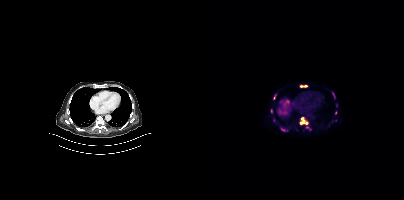
modality: PSMA PET/CT | tracer: 18F-PSMA | view: axial | PET matrix: 200×200
Coordinates are pixels of the whole 404×200 image, on the PET (right) panel. (showing 4 of 6 foci) PSMA-avid tumor lesion bounding boxes (x0, y0)-(x1, y1): (300, 117)-(307, 124); (300, 85)-(306, 87); (281, 128)-(285, 130). Small PSMA-avid focus (2 to 4 PET voxels across) near (center x, center y): (274, 98).